modality: PSMA PET/CT | tracer: 68Ga | view: axial | PET matrix: 168×168
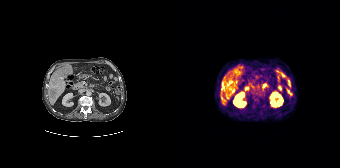
Coordinates are pixels of the whole 340×168 image, on the PET (right) panel. (showing 1 of 3 foci) PSMA-avid tumor lesion bounding box (x0, y0)-(x1, y1): (221, 83)-(226, 88).